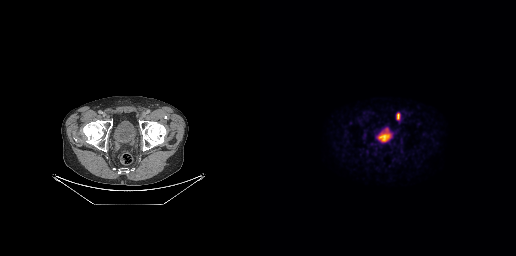
Coordinates are pixels of the whole 516×256 image, on the PET (right) panel. PSMA-avid tumor lesion bounding box (x0,y0,x1,y1): [397,113,399,119]. Paired axial CT (left) and PSMA PET (right), 18F tracer. Slice position z = -647 mm. PET matrix 256×256, 2.7 mm in-plane voxel size.